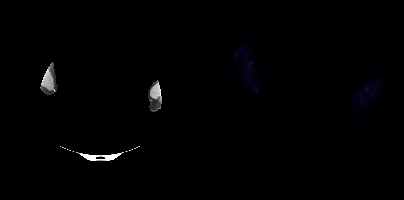
The head region is masked for de-identification. Left: CT. Right: PSMA PET, same axial level, [18F]PSMA-1007 tracer. Acquired on Siemens Biograph mCT Flow 20. PET matrix 200×200, 4.1 mm in-plane voxel size. No tumor lesions annotated on this slice.